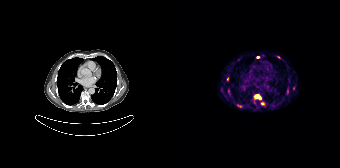
Coordinates are pixels of the whole 340×168 image, on the PET (right) panel. (showing 7 of 9 foci) PSMA-avid tumor lesion bounding boxes (x0, y0)-(x1, y1): (254, 94)-(261, 99) / (237, 104)-(242, 107). Small PSMA-avid foci (2 to 4 PET voxels across) near (center x, center y): (262, 103) / (258, 57) / (278, 57) / (227, 79) / (287, 91).